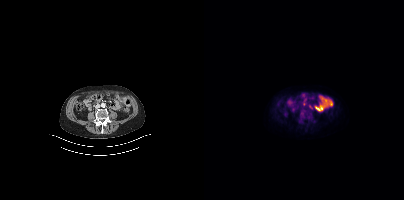
Coordinates are pixels of the whole 404×200 image, on the PET (right) panel. Small PSMA-avid focus (2 to 4 PET voxels across) near (center x, center y): (311, 107).